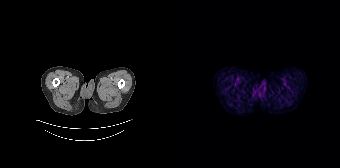
No tumor lesions annotated on this slice.